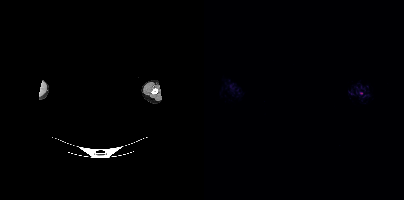
{"modality":"PSMA PET/CT","view":"axial","tracer":"18F-PSMA","image_size":[404,200],"boxes_on":"pet_panel","coord_format":"x0,y0,x1,y1","partial":true,"lesion_bboxes":[],"redaction":"face masked with black rectangle"}